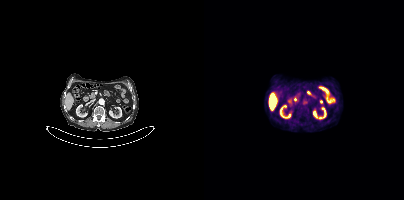
No tumor lesions annotated on this slice. Left: CT. Right: PSMA PET, same axial level, [18F]PSMA-1007 tracer. Acquired on Siemens Biograph mCT Flow 20. Slice position z = -1384 mm. PET matrix 200×200, 4.1 mm in-plane voxel size.